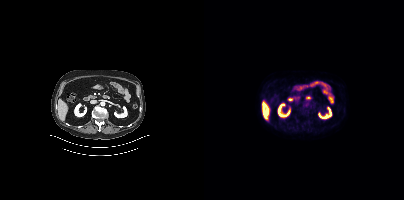
modality: PSMA PET/CT | tracer: 18F-PSMA | view: axial | PET matrix: 200×200
This slice has no annotated PSMA-avid lesion.